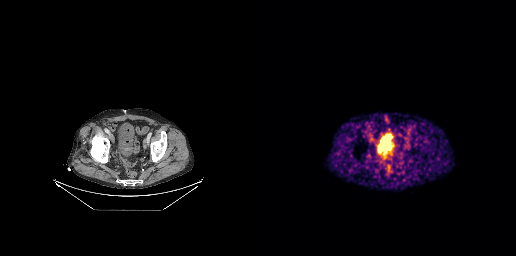
- Two-panel axial: CT | PSMA PET, 68Ga tracer
- slice 76 of 263
- PET matrix 256×256, 2.7 mm in-plane voxel size
Findings: Coordinates are pixels of the whole 516×256 image, on the PET (right) panel. (showing 1 of 2 foci) PSMA-avid tumor lesion bounding box (x1, y1, x2, y2): x1=377 y1=145 x2=389 y2=159.